Left: CT. Right: PSMA PET, same axial level, 18F tracer. A rectangle over the head was blacked out to remove identifiable facial features.
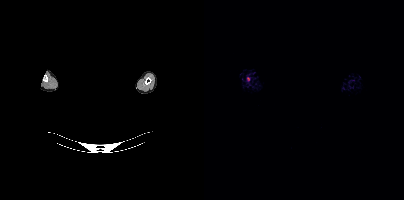
This slice has no annotated PSMA-avid lesion.